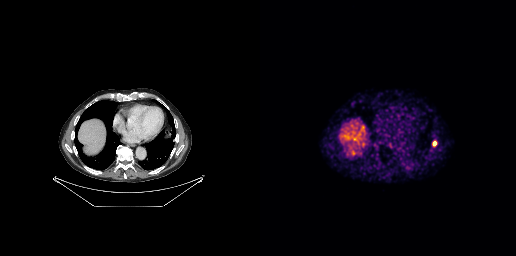
{"modality":"PSMA PET/CT","view":"axial","tracer":"68Ga-PSMA","image_size":[516,256],"boxes_on":"pet_panel","coord_format":"x0,y0,x1,y1","lesion_bboxes":[[432,141,436,146]],"small_foci_centers":[[353,103]]}